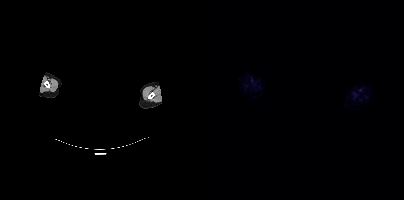
Paired axial CT (left) and PSMA PET (right), 18F tracer. Privacy masking over the head, with the pixels inside a rectangle set to black. This slice has no annotated PSMA-avid lesion.